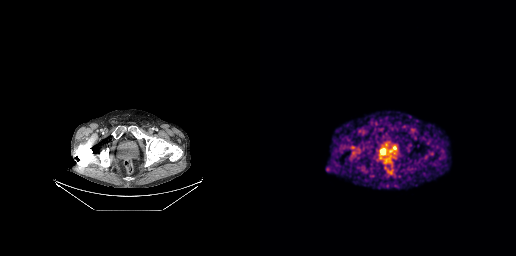
{"modality":"PSMA PET/CT","view":"axial","tracer":"68Ga","image_size":[516,256],"boxes_on":"pet_panel","coord_format":"x0,y0,x1,y1","lesion_bboxes":[[379,149,390,162]]}